Paired axial CT (left) and PSMA PET (right), [18F]PSMA-1007 tracer.
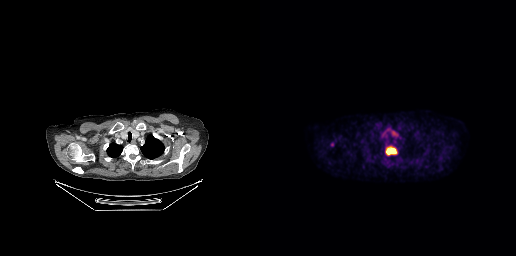
Coordinates are pixels of the whole 516×256 image, on the PET (right) panel. PSMA-avid tumor lesion bounding boxes:
| # | x0 | y0 | x1 | y1 |
|---|---|---|---|---|
| 1 | 386 | 147 | 396 | 154 |